modality: PSMA PET/CT | tracer: 18F-PSMA | view: axial
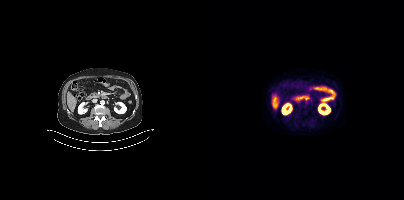
Coordinates are pixels of the whole 404×200 image, on the PET (right) panel. Small PSMA-avid focus (2 to 4 PET voxels across) near (center x, center y): (305, 111).